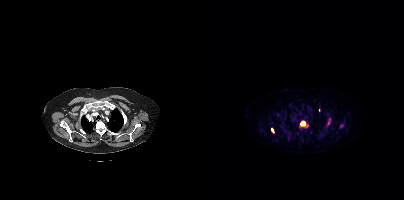
Technique: Paired axial CT (left) and PSMA PET (right), 68Ga-PSMA tracer. acquired on Siemens Biograph mCT Flow 20. PET matrix 200×200, 4.1 mm in-plane voxel size.
Findings: Coordinates are pixels of the whole 404×200 image, on the PET (right) panel. PSMA-avid tumor lesion bounding boxes (x1, y1, x2, y2): x1=299 y1=121 x2=308 y2=128 | x1=327 y1=118 x2=330 y2=126 | x1=271 y1=128 x2=274 y2=133. Small PSMA-avid foci (2 to 4 PET voxels across) near (center x, center y): (341, 125) | (319, 110).